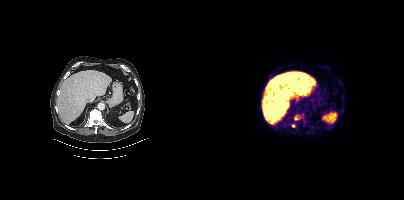
Coordinates are pixels of the whole 404×200 image, on the PET (right) panel. PSMA-avid tumor lesion bounding boxes:
| # | x0 | y0 | x1 | y1 |
|---|---|---|---|---|
| 1 | 294 | 115 | 299 | 119 |
Small PSMA-avid focus (2 to 4 PET voxels across) near (center x, center y): (293, 126).
Two-panel axial: CT | PSMA PET, 18F tracer.